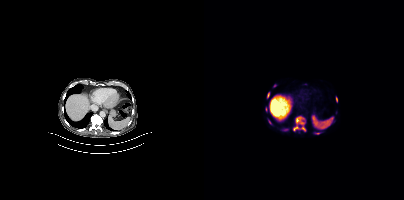
{"modality":"PSMA PET/CT","view":"axial","tracer":"[18F]PSMA-1007","image_size":[404,200],"boxes_on":"pet_panel","coord_format":"x0,y0,x1,y1","lesion_bboxes":[[293,116,305,131],[267,93,269,97],[336,97,337,101],[315,133,319,134]],"small_foci_centers":[[270,122],[265,108]]}